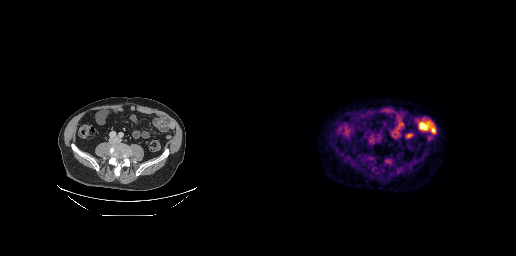
Coordinates are pixels of the whole 516×256 image, on the PET (right) panel. PSMA-avid tumor lesion bounding box (x0,y0,x1,y1): [386,159,391,163]. Small PSMA-avid focus (2 to 4 PET voxels across) near (center x, center y): (370, 157).